- Paired axial CT (left) and PSMA PET (right), [18F]PSMA-1007 tracer
- acquired on Siemens Biograph 64-4R TruePoint
- slice position z = -1266 mm
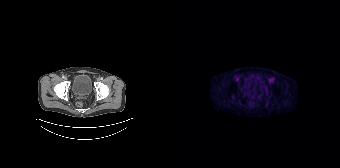
Findings: No tumor lesions annotated on this slice.